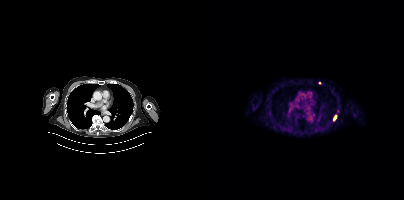
Findings: Coordinates are pixels of the whole 404×200 image, on the PET (right) panel. PSMA-avid tumor lesion bounding box (x0, y0)-(x1, y1): (333, 115)-(336, 120). Small PSMA-avid focus (2 to 4 PET voxels across) near (center x, center y): (319, 82).
Technique: Left: CT. Right: PSMA PET, same axial level, [18F]PSMA-1007 tracer. acquired on Siemens Biograph mCT Flow 20. PET matrix 200×200, 4.1 mm in-plane voxel size.